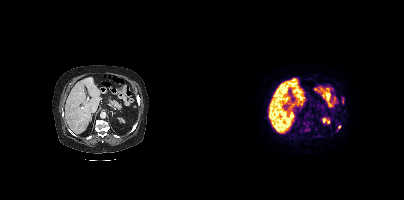
Coordinates are pixels of the whole 404×200 image, on the PET (right) panel. (showing 2 of 3 foci) Small PSMA-avid foci (2 to 4 PET voxels across) near (center x, center y): (339, 126), (342, 101). Two-panel axial: CT | PSMA PET, 68Ga tracer. Slice 225 of 444.